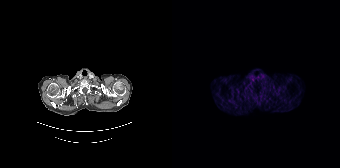
No tumor lesions annotated on this slice.